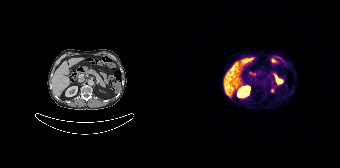
Two-panel axial: CT | PSMA PET, 68Ga-PSMA tracer. Slice 86 of 165. Negative for PSMA-avid disease on this slice.